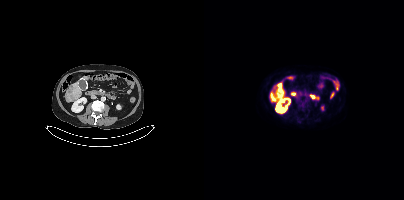
Left: CT. Right: PSMA PET, same axial level, 18F tracer. PET matrix 200×200, 4.1 mm in-plane voxel size. Coordinates are pixels of the whole 404×200 image, on the PET (right) panel. PSMA-avid tumor lesion bounding box (x1, y1, x2, y2): x1=277 y1=83 x2=281 y2=86.